modality: PSMA PET/CT | tracer: [18F]PSMA-1007 | view: axial | PET matrix: 200×200
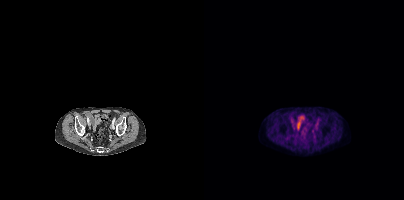
No PSMA-avid tumor lesions on this slice.